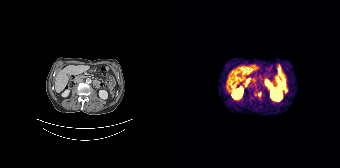
Coordinates are pixels of the whole 340×168 image, on the PET (right) panel. Small PSMA-avid focus (2 to 4 PET voxels across) near (center x, center y): (259, 94).